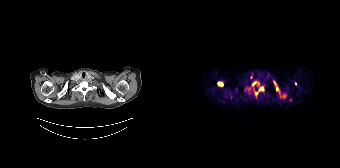
Coordinates are pixels of the whole 340×168 image, on the PET (right) panel. (showing 7 of 8 foci) PSMA-avid tumor lesion bounding boxes (x1, y1, x2, y2): x1=259 y1=87 x2=263 y2=90 | x1=218 y1=82 x2=223 y2=85 | x1=274 y1=81 x2=276 y2=85. Small PSMA-avid foci (2 to 4 PET voxels across) near (center x, center y): (295, 83) | (248, 89) | (254, 83) | (276, 88).
modality: PSMA PET/CT | tracer: 68Ga-PSMA | view: axial | PET matrix: 168×168